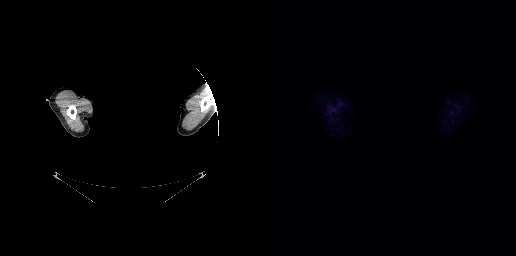
Facial anatomy redacted by setting a rectangular region of the head to black. Paired axial CT (left) and PSMA PET (right), [18F]PSMA-1007 tracer. PET matrix 256×256, 2.7 mm in-plane voxel size. No PSMA-avid tumor lesions on this slice.